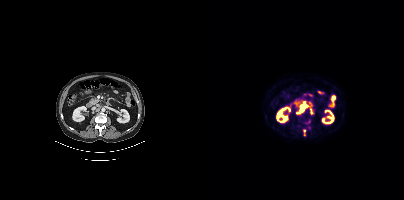
Coordinates are pixels of the whole 404×200 image, on the PET (right) panel. (showing 2 of 3 foci) PSMA-avid tumor lesion bounding boxes (x0, y0)-(x1, y1): (296, 103)-(308, 113) | (310, 109)-(312, 113).